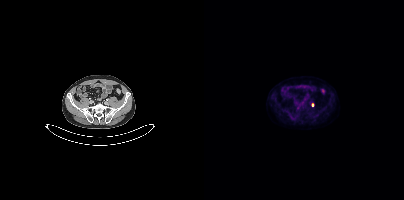
modality: PSMA PET/CT | tracer: [18F]PSMA-1007 | view: axial | PET matrix: 200×200
Coordinates are pixels of the whole 404×200 image, on the PET (right) panel. Small PSMA-avid focus (2 to 4 PET voxels across) near (center x, center y): (312, 104).